- Left: CT. Right: PSMA PET, same axial level, [18F]PSMA-1007 tracer
- acquired on Siemens Biograph mCT Flow 20
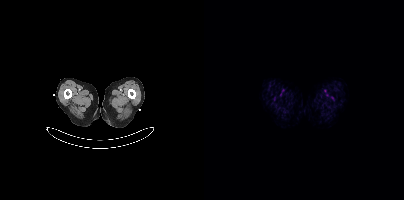
Findings: No tumor lesions annotated on this slice.